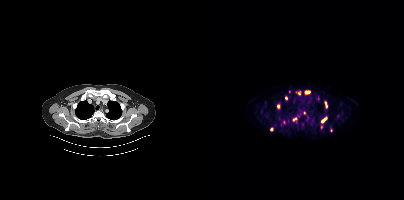
{"modality":"PSMA PET/CT","view":"axial","tracer":"18F","image_size":[404,200],"boxes_on":"pet_panel","coord_format":"x0,y0,x1,y1","partial":true,"lesion_bboxes":[[321,116,327,123],[305,91,310,94],[324,101,327,108]],"small_foci_centers":[[278,106],[294,119],[271,129],[286,98],[321,127],[299,93]]}